modality: PSMA PET/CT | tracer: 18F | view: axial
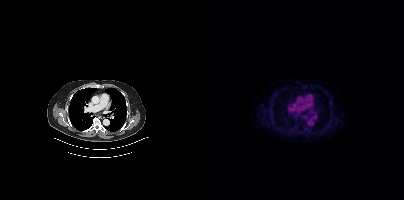
No tumor lesions annotated on this slice.